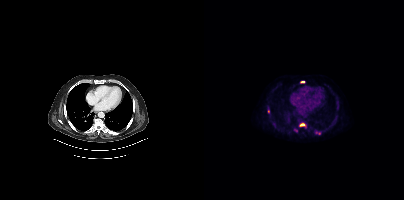
Paired axial CT (left) and PSMA PET (right), 18F tracer. Coordinates are pixels of the whole 404×200 image, on the PET (right) panel. (showing 5 of 6 foci) PSMA-avid tumor lesion bounding boxes (x1, y1, x2, y2): x1=315 y1=130 x2=320 y2=134 | x1=300 y1=123 x2=304 y2=126. Small PSMA-avid foci (2 to 4 PET voxels across) near (center x, center y): (295, 130) | (302, 81) | (268, 111).